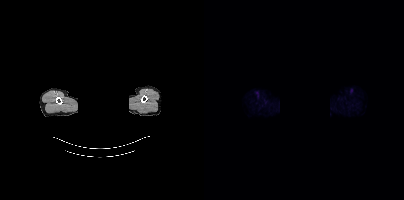
Findings: This slice has no annotated PSMA-avid lesion.
Technique: Paired axial CT (left) and PSMA PET (right), 18F tracer. slice 380 of 417.
Note: Privacy masking over the head, with the pixels inside a rectangle set to black.